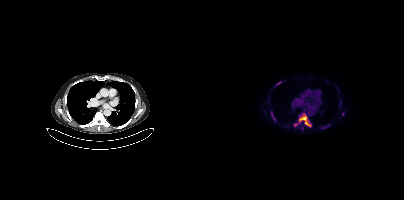
{"modality":"PSMA PET/CT","view":"axial","tracer":"18F-PSMA","image_size":[404,200],"boxes_on":"pet_panel","coord_format":"x0,y0,x1,y1","lesion_bboxes":[[294,114,311,126],[322,124,330,129],[271,112,276,121],[276,82,281,85]],"small_foci_centers":[[342,114]]}